modality: PSMA PET/CT | tracer: [18F]PSMA-1007 | view: axial | PET matrix: 200×200
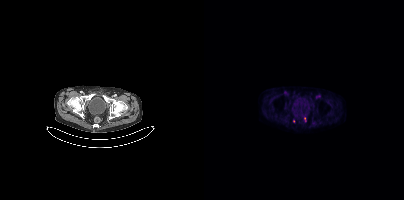
Coordinates are pixels of the whole 404×200 image, on the PET (right) panel. (showing 2 of 3 foci) PSMA-avid tumor lesion bounding box (x1, y1, x2, y2): x1=304 y1=117 x2=305 y2=121. Small PSMA-avid focus (2 to 4 PET voxels across) near (center x, center y): (293, 120).